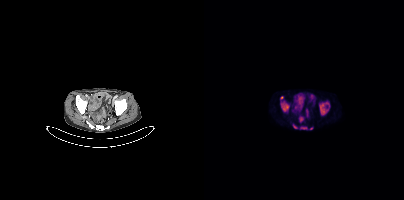
Coordinates are pixels of the whole 404×200 image, on the PET (right) panel. PSMA-avid tumor lesion bounding boxes (x0,y0,x1,y1): [319,102,329,114] [281,101,289,111] [300,127,306,129] [293,124,297,128]. Small PSMA-avid foci (2 to 4 PET voxels across) near (center x, center y): (281, 97) (311, 128).